modality: PSMA PET/CT | tracer: 18F | view: axial
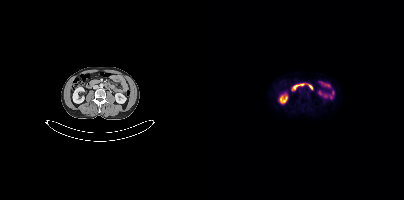
No PSMA-avid tumor lesions on this slice.